Technique: Left: CT. Right: PSMA PET, same axial level, 18F-PSMA tracer. PET matrix 200×200, 4.1 mm in-plane voxel size.
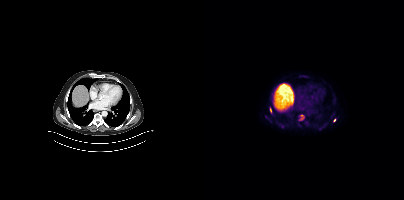
Findings: Coordinates are pixels of the whole 404×200 image, on the PET (right) panel. PSMA-avid tumor lesion bounding box (x0,y0,x1,y1): [301,115,303,119]. Small PSMA-avid foci (2 to 4 PET voxels across) near (center x, center y): (334, 120) (270, 109).